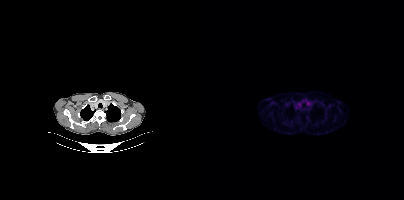
- Left: CT. Right: PSMA PET, same axial level, 18F tracer
- acquired on Siemens Biograph mCT Flow 20
- slice 326 of 401
- PET matrix 200×200, 4.1 mm in-plane voxel size
Findings: Only PSMA-avid lesion pieces thinner than 2 PET voxels on this slice (not listed).